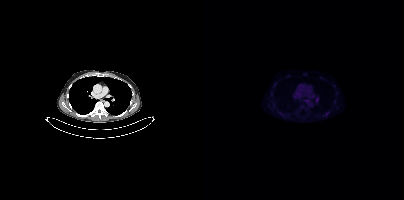
- Two-panel axial: CT | PSMA PET, 18F tracer
- slice position z = -397 mm
Findings: Coordinates are pixels of the whole 404×200 image, on the PET (right) panel. PSMA-avid tumor lesion bounding box (x0, y0)-(x1, y1): (325, 112)-(329, 115).